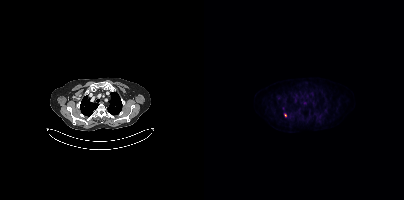
Only PSMA-avid lesion pieces thinner than 2 PET voxels on this slice (not listed).